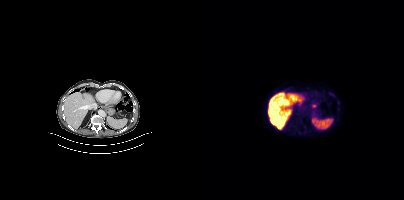
modality: PSMA PET/CT | tracer: [18F]PSMA-1007 | view: axial | PET matrix: 200×200
No tumor lesions annotated on this slice.